Technique: Paired axial CT (left) and PSMA PET (right), [68Ga]Ga-PSMA-11 tracer. slice 127 of 409. PET matrix 200×200, 4.1 mm in-plane voxel size.
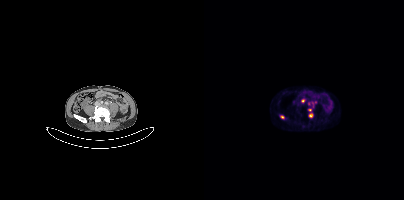
Findings: Coordinates are pixels of the whole 404×200 image, on the PET (right) panel. (showing 4 of 6 foci) PSMA-avid tumor lesion bounding box (x0, y0)-(x1, y1): (309, 113)-(312, 117). Small PSMA-avid foci (2 to 4 PET voxels across) near (center x, center y): (302, 100) | (282, 117) | (310, 110).